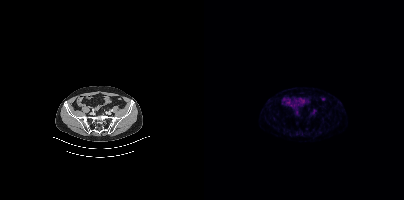
This slice has no annotated PSMA-avid lesion.